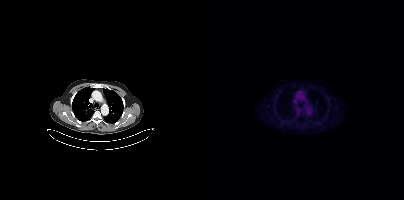
{"modality":"PSMA PET/CT","view":"axial","tracer":"18F","image_size":[404,200],"boxes_on":"pet_panel","coord_format":"x0,y0,x1,y1","psma_avid_lesions":false}